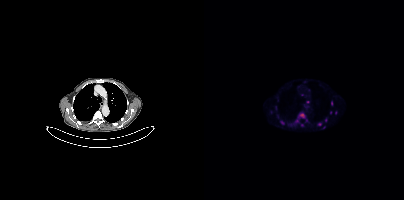
Findings: Coordinates are pixels of the whole 404×200 image, on the PET (right) panel. (showing 6 of 11 foci) PSMA-avid tumor lesion bounding box (x0,y0,x1,y1): [299,113,304,117]. Small PSMA-avid foci (2 to 4 PET voxels across) near (center x, center y): (319, 124); (307, 102); (331, 103); (325, 120); (282, 122).
Technique: Two-panel axial: CT | PSMA PET, 18F tracer. acquired on Siemens Biograph mCT Flow 20. slice 256 of 354. PET matrix 200×200, 4.1 mm in-plane voxel size.